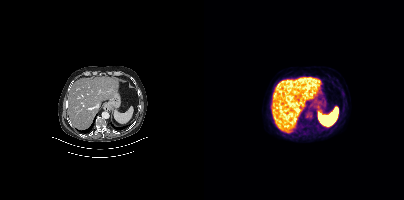
This slice has no annotated PSMA-avid lesion.